Technique: Left: CT. Right: PSMA PET, same axial level, 18F tracer. slice 23 of 389.
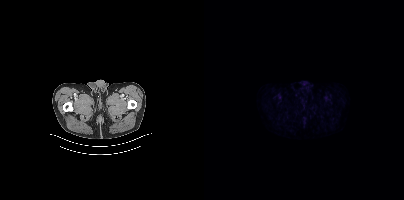
Findings: No PSMA-avid tumor lesions on this slice.